- Two-panel axial: CT | PSMA PET, [18F]PSMA-1007 tracer
- acquired on GE Discovery 690
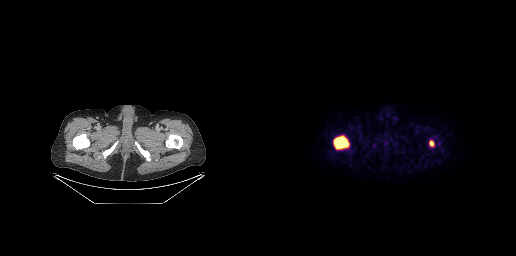
Findings: Coordinates are pixels of the whole 516×256 image, on the PET (right) panel. PSMA-avid tumor lesion bounding boxes (x0,y0,x1,y1): [333,136,349,149]; [429,140,434,146].